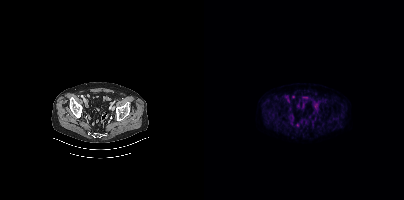
Technique: Two-panel axial: CT | PSMA PET, 18F-PSMA tracer. acquired on Siemens Biograph mCT Flow 20. PET matrix 200×200, 4.1 mm in-plane voxel size.
Findings: No PSMA-avid tumor lesions on this slice.